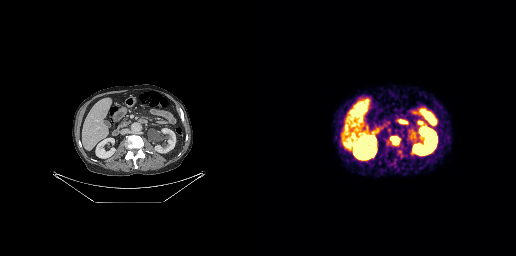
{"modality":"PSMA PET/CT","view":"axial","tracer":"68Ga","image_size":[516,256],"boxes_on":"pet_panel","coord_format":"x0,y0,x1,y1","lesion_bboxes":[[394,138,397,143]],"small_foci_centers":[[391,137]]}